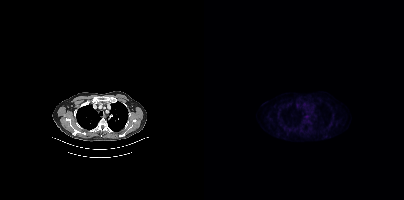
No tumor lesions annotated on this slice.
modality: PSMA PET/CT | tracer: 18F-PSMA | view: axial | PET matrix: 200×200